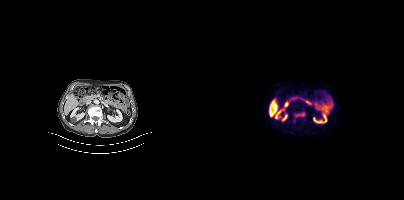
Coordinates are pixels of the whole 404×200 image, on the PET (right) panel. PSMA-avid tumor lesion bounding boxes:
| # | x0 | y0 | x1 | y1 |
|---|---|---|---|---|
| 1 | 295 | 113 | 304 | 116 |
Left: CT. Right: PSMA PET, same axial level, [18F]PSMA-1007 tracer. Slice 185 of 421.